modality: PSMA PET/CT | tracer: [68Ga]Ga-PSMA-11 | view: axial | PET matrix: 200×200
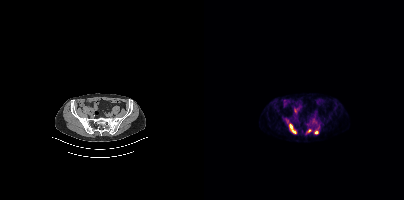
Coordinates are pixels of the whole 404×200 image, on the PET (right) panel. PSMA-avid tumor lesion bounding boxes (x0,y0,x1,y1): [289,123,296,133]; [314,131,318,134]. Small PSMA-avid focus (2 to 4 PET voxels across) near (center x, center y): (309, 130).